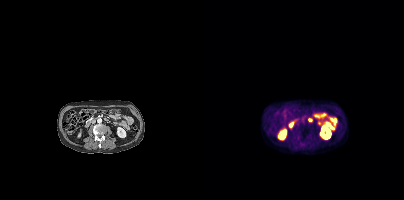
modality: PSMA PET/CT | tracer: [18F]PSMA-1007 | view: axial | PET matrix: 200×200
Negative for PSMA-avid disease on this slice.